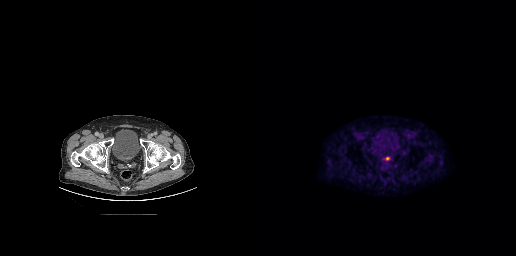
Coordinates are pixels of the whole 516×256 image, on the PET (right) panel. PSMA-avid tumor lesion bounding boxes:
| # | x0 | y0 | x1 | y1 |
|---|---|---|---|---|
| 1 | 385 | 157 | 389 | 160 |
Two-panel axial: CT | PSMA PET, [18F]PSMA-1007 tracer. PET matrix 256×256, 2.7 mm in-plane voxel size.